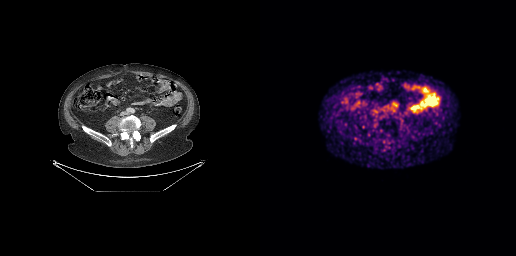
Two-panel axial: CT | PSMA PET, 68Ga tracer. PET matrix 256×256, 2.7 mm in-plane voxel size. No tumor lesions annotated on this slice.